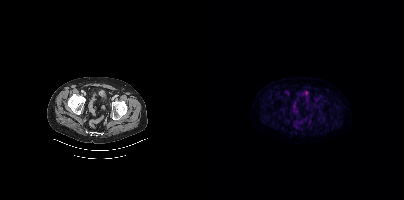
Findings: No tumor lesions annotated on this slice.
- Left: CT. Right: PSMA PET, same axial level, [18F]PSMA-1007 tracer